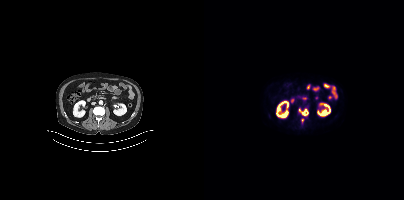
Coordinates are pixels of the whole 404×200 image, on the PET (right) panel. PSMA-avid tumor lesion bounding box (x0, y0)-(x1, y1): (299, 108)-(308, 115). Small PSMA-avid focus (2 to 4 PET voxels across) near (center x, center y): (302, 120).